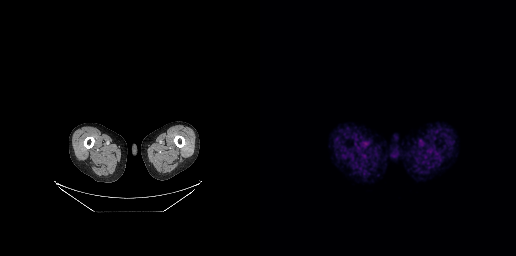
Findings: No tumor lesions annotated on this slice.
- Two-panel axial: CT | PSMA PET, 68Ga tracer
- slice 26 of 263
- PET matrix 256×256, 2.7 mm in-plane voxel size